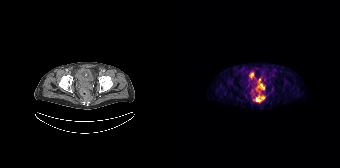
Coordinates are pixels of the whole 340×168 image, on the PET (right) panel. PSMA-avid tumor lesion bounding boxes (x0, y0)-(x1, y1): (255, 96)-(264, 101) / (249, 72)-(254, 78) / (258, 84)-(264, 89). Small PSMA-avid focus (2 to 4 PET voxels across) near (center x, center y): (259, 79).